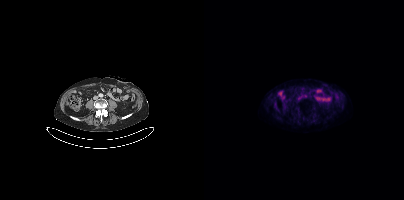
Left: CT. Right: PSMA PET, same axial level, [18F]PSMA-1007 tracer. Slice position z = -1532 mm. PET matrix 200×200, 4.1 mm in-plane voxel size. Negative for PSMA-avid disease on this slice.